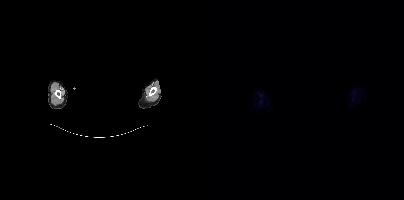
- any black rectangle over the head is a privacy mask, not anatomy
- Two-panel axial: CT | PSMA PET, [18F]PSMA-1007 tracer
- slice 833 of 963
- PET matrix 200×200, 4.1 mm in-plane voxel size
Findings: No PSMA-avid tumor lesions on this slice.